- Two-panel axial: CT | PSMA PET, 18F-PSMA tracer
- acquired on Siemens Biograph mCT Flow 20
- PET matrix 200×200, 4.1 mm in-plane voxel size
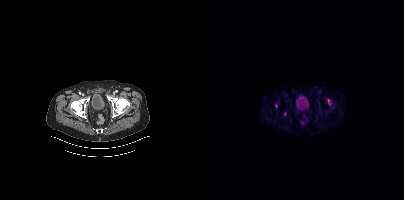
Findings: Coordinates are pixels of the whole 404×200 image, on the PET (right) panel. PSMA-avid tumor lesion bounding box (x0, y0)-(x1, y1): (328, 99)-(330, 104). Small PSMA-avid foci (2 to 4 PET voxels across) near (center x, center y): (276, 105) | (284, 113).